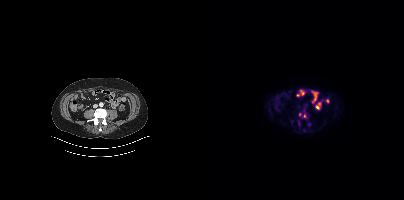
Coordinates are pixels of the whole 404×200 image, on the PET (right) panel. PSMA-avid tumor lesion bounding box (x1, y1, x2, y2): x1=298 y1=121 x2=300 y2=126. Small PSMA-avid foci (2 to 4 PET voxels across) near (center x, center y): (300, 114) | (309, 124) | (304, 115).